Two-panel axial: CT | PSMA PET, [68Ga]Ga-PSMA-11 tracer. Acquired on Siemens Biograph 64-4R TruePoint. PET matrix 168×168, 4.1 mm in-plane voxel size.
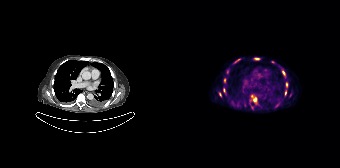
Coordinates are pixels of the whole 340×168 image, on the PET (right) panel. PSMA-avid tumor lesion bounding boxes (partial; 2 more foci not listed):
| # | x0 | y0 | x1 | y1 |
|---|---|---|---|---|
| 1 | 251 | 95 | 258 | 104 |
| 2 | 282 | 69 | 285 | 76 |
| 3 | 254 | 58 | 259 | 59 |
| 4 | 223 | 88 | 225 | 92 |
| 5 | 285 | 90 | 286 | 95 |
| 6 | 286 | 83 | 287 | 87 |
| 7 | 235 | 59 | 239 | 62 |
Small PSMA-avid foci (2 to 4 PET voxels across) near (center x, center y): (220, 94); (227, 71); (224, 80); (273, 61).